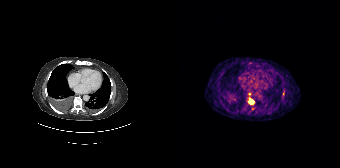
Coordinates are pixels of the whole 340×168 image, on the PET (right) panel. (showing 1 of 2 foci) PSMA-avid tumor lesion bounding box (x1, y1, x2, y2): x1=249 y1=99 x2=253 y2=103.